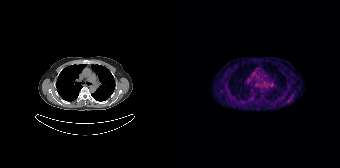
{"modality":"PSMA PET/CT","view":"axial","tracer":"68Ga-PSMA","image_size":[340,168],"boxes_on":"pet_panel","coord_format":"x0,y0,x1,y1","psma_avid_lesions":false}